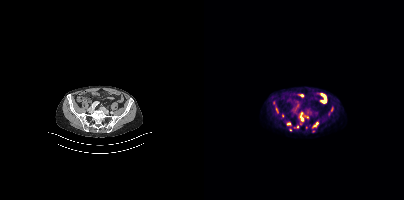
{"modality":"PSMA PET/CT","view":"axial","tracer":"[18F]PSMA-1007","image_size":[404,200],"boxes_on":"pet_panel","coord_format":"x0,y0,x1,y1","partial":true,"lesion_bboxes":[[300,112,303,121],[313,122,318,126],[325,99,327,103],[331,107,332,111]],"small_foci_centers":[[288,123],[290,130],[276,109],[297,126]]}